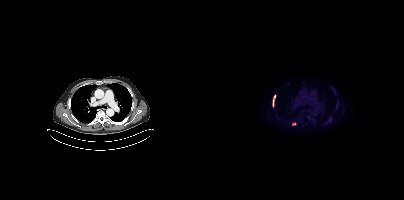
Coordinates are pixels of the whole 404×200 image, on the PET (right) panel. PSMA-avid tumor lesion bounding boxes (x1, y1, x2, y2): x1=292 y1=122 x2=296 y2=125 | x1=272 y1=99 x2=274 y2=105. Small PSMA-avid foci (2 to 4 PET voxels across) near (center x, center y): (274, 96) | (330, 119).